- Two-panel axial: CT | PSMA PET, [68Ga]Ga-PSMA-11 tracer
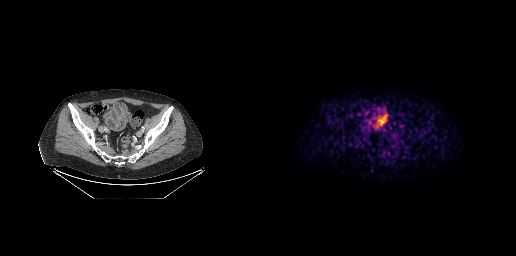
Findings: No tumor lesions annotated on this slice.